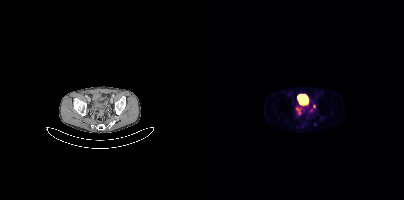
Coordinates are pixels of the whole 404×200 image, on the PET (right) panel. PSMA-avid tumor lesion bounding box (x1, y1, x2, y2): x1=296 y1=107 x2=301 y2=114. Small PSMA-avid foci (2 to 4 PET voxels across) near (center x, center y): (314, 106) | (310, 112).